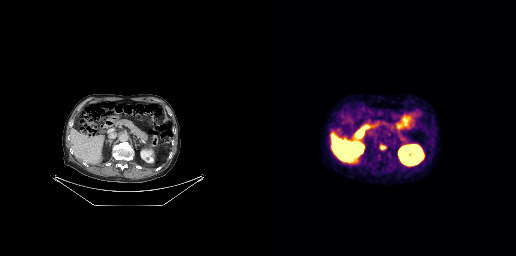
{"modality":"PSMA PET/CT","view":"axial","tracer":"18F-PSMA","image_size":[516,256],"boxes_on":"pet_panel","coord_format":"x0,y0,x1,y1","lesion_bboxes":[[380,145,385,149]]}